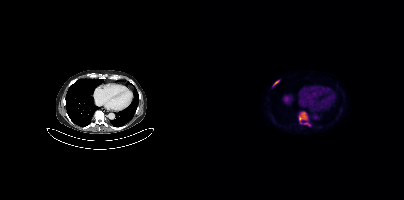
{"modality":"PSMA PET/CT","view":"axial","tracer":"18F-PSMA","image_size":[404,200],"boxes_on":"pet_panel","coord_format":"x0,y0,x1,y1","lesion_bboxes":[[299,112,307,123],[273,80,279,86],[304,123,310,125]]}